- Two-panel axial: CT | PSMA PET, 68Ga-PSMA tracer
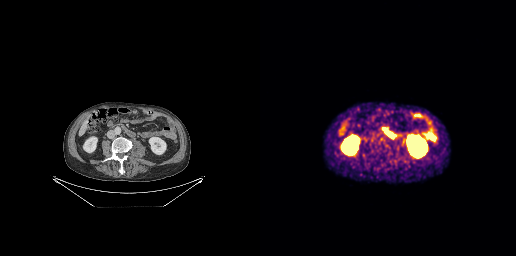
Findings: No PSMA-avid tumor lesions on this slice.